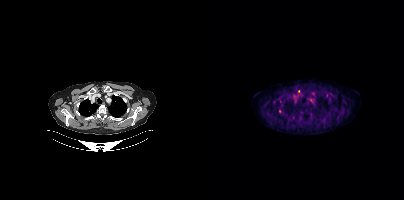
Technique: Paired axial CT (left) and PSMA PET (right), 18F-PSMA tracer. slice 336 of 429.
Findings: Coordinates are pixels of the whole 404×200 image, on the PET (right) panel. (showing 1 of 2 foci) Small PSMA-avid focus (2 to 4 PET voxels across) near (center x, center y): (279, 111).